modality: PSMA PET/CT | tracer: [18F]PSMA-1007 | view: axial
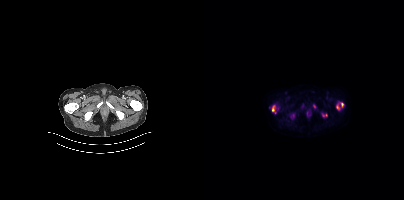
Coordinates are pixels of the whole 404×200 image, on the PET (right) panel. PSMA-avid tumor lesion bounding boxes (x0,y0,x1,y1): [271,105,276,113] [290,113,294,119] [341,102,343,107] [336,105,339,109] [322,114,327,116]. Small PSMA-avid focus (2 to 4 PET voxels across) near (center x, center y): (314, 106).